- Two-panel axial: CT | PSMA PET, 18F-PSMA tracer
- acquired on Siemens Biograph 64-4R TruePoint
- slice position z = -1322 mm
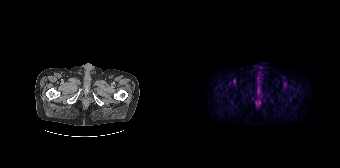
Findings: No tumor lesions annotated on this slice.